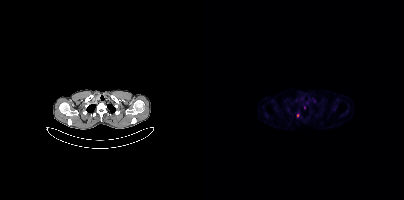
Left: CT. Right: PSMA PET, same axial level, 68Ga tracer. Acquired on Siemens Biograph mCT Flow 20. Coordinates are pixels of the whole 404×200 image, on the PET (right) panel. Small PSMA-avid foci (2 to 4 PET voxels across) near (center x, center y): (304, 107) | (297, 115).